Two-panel axial: CT | PSMA PET, 68Ga tracer. Slice position z = -867 mm. PET matrix 256×256, 2.7 mm in-plane voxel size.
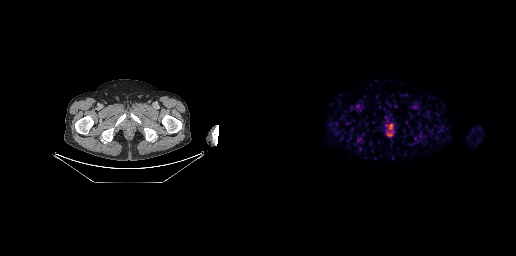
Coordinates are pixels of the whole 516×256 image, on the PET (right) panel. Small PSMA-avid focus (2 to 4 PET voxels across) near (center x, center y): (391, 126).